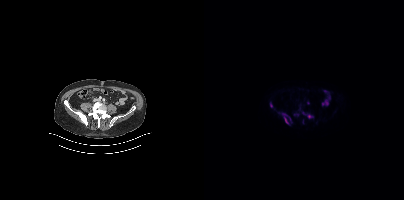
Two-panel axial: CT | PSMA PET, 18F tracer. Slice position z = -858 mm. PET matrix 200×200, 4.1 mm in-plane voxel size.
Coordinates are pixels of the whole 404×200 image, on the PET (right) panel. PSMA-avid tumor lesion bounding boxes (partial; 2 more foci not listed):
| # | x0 | y0 | x1 | y1 |
|---|---|---|---|---|
| 1 | 279 | 112 | 289 | 124 |
| 2 | 302 | 111 | 313 | 118 |
| 3 | 270 | 103 | 272 | 107 |
Small PSMA-avid foci (2 to 4 PET voxels across) near (center x, center y): (299, 108); (289, 118); (302, 121).